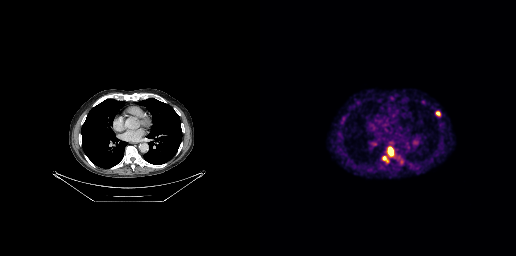
{"modality":"PSMA PET/CT","view":"axial","tracer":"[68Ga]Ga-PSMA-11","image_size":[516,256],"boxes_on":"pet_panel","coord_format":"x0,y0,x1,y1","partial":true,"lesion_bboxes":[[389,148,392,154]],"small_foci_centers":[[437,113],[384,158],[387,160]]}